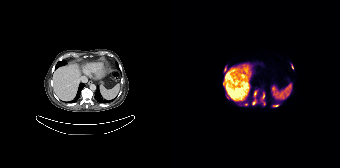
{"image_size":[340,168],"boxes_on":"pet_panel","coord_format":"x0,y0,x1,y1","lesion_bboxes":[[252,89,265,105],[224,66,226,71],[273,105,278,106],[292,65,293,69]],"small_foci_centers":[[246,104],[223,84]],"modality":"PSMA PET/CT","view":"axial","tracer":"[18F]PSMA-1007"}